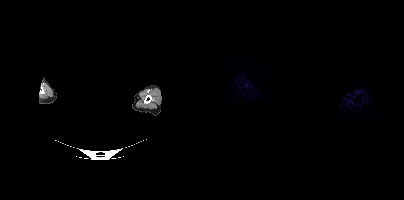
Head region blanked for anonymization (face removed). Left: CT. Right: PSMA PET, same axial level, 18F tracer. PET matrix 200×200, 4.1 mm in-plane voxel size. No PSMA-avid tumor lesions on this slice.